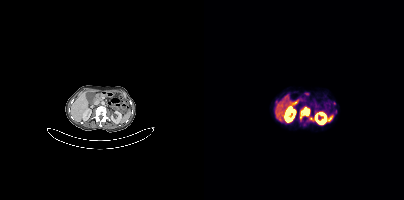
modality: PSMA PET/CT | tracer: 68Ga-PSMA | view: axial | PET matrix: 200×200
Coordinates are pixels of the whole 404×200 image, on the PET (right) panel. PSMA-avid tumor lesion bounding box (x1, y1, x2, y2): x1=300 y1=107 x2=309 y2=118. Small PSMA-avid focus (2 to 4 PET voxels across) near (center x, center y): (334, 103).